Technique: Left: CT. Right: PSMA PET, same axial level, 18F tracer.
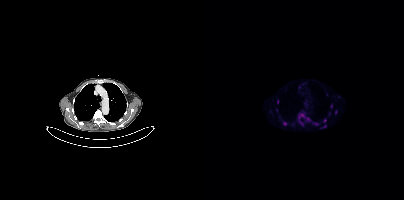
Findings: Coordinates are pixels of the whole 404×200 image, on the PET (right) panel. (showing 6 of 10 foci) Small PSMA-avid foci (2 to 4 PET voxels across) near (center x, center y): (302, 115); (285, 123); (315, 123); (325, 120); (325, 126); (307, 118).